Technique: Paired axial CT (left) and PSMA PET (right), 68Ga-PSMA tracer. slice position z = -1560 mm. PET matrix 200×200, 4.1 mm in-plane voxel size.
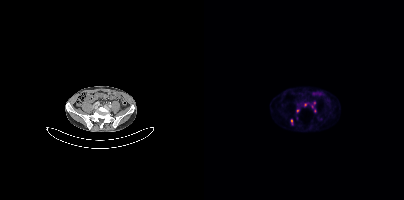
Findings: Coordinates are pixels of the whole 404×200 image, on the PET (right) panel. (showing 4 of 6 foci) PSMA-avid tumor lesion bounding box (x1, y1, x2, y2): x1=291 y1=119 x2=292 y2=123. Small PSMA-avid foci (2 to 4 PET voxels across) near (center x, center y): (297, 110) / (314, 102) / (305, 104).